deidentification: face masked with black rectangle | modality: PSMA PET/CT | tracer: 68Ga | view: axial | PET matrix: 200×200
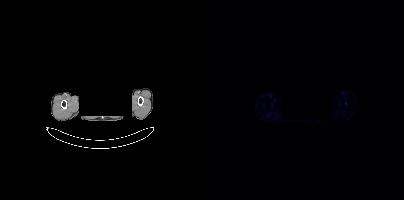
Negative for PSMA-avid disease on this slice.